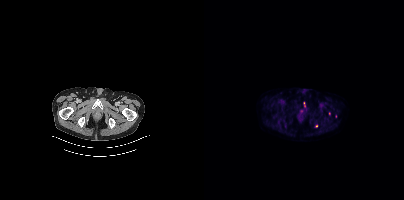
Coordinates are pixels of the whole 404×200 image, on the PET (right) panel. (showing 3 of 4 foci) Small PSMA-avid foci (2 to 4 PET voxels across) near (center x, center y): (316, 126) | (335, 116) | (329, 113).